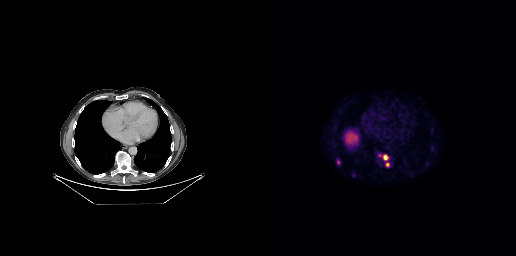
- Paired axial CT (left) and PSMA PET (right), [18F]PSMA-1007 tracer
- acquired on GE Discovery 690
- PET matrix 256×256, 2.7 mm in-plane voxel size
Findings: Coordinates are pixels of the whole 516×256 image, on the PET (right) panel. (showing 5 of 6 foci) PSMA-avid tumor lesion bounding boxes (x0,y0,x1,y1): [383,154,388,160], [385,162,389,167], [337,160,339,164]. Small PSMA-avid foci (2 to 4 PET voxels across) near (center x, center y): (353, 175), (426, 163).